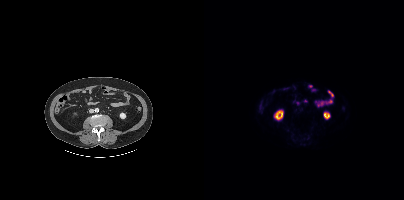
Findings: No PSMA-avid tumor lesions on this slice.
Technique: Left: CT. Right: PSMA PET, same axial level, 18F tracer. acquired on Siemens Biograph mCT Flow 20. slice 148 of 417.